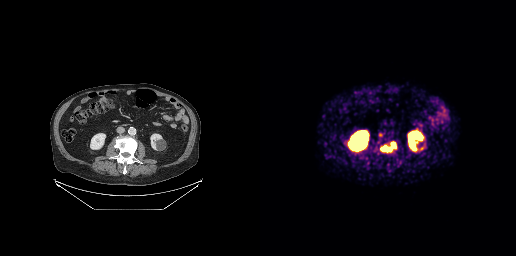
Two-panel axial: CT | PSMA PET, 68Ga tracer. Acquired on GE Discovery 690.
Coordinates are pixels of the whole 516×256 image, on the PET (right) panel. PSMA-avid tumor lesion bounding boxes (partial; 1 more focus not listed):
| # | x0 | y0 | x1 | y1 |
|---|---|---|---|---|
| 1 | 380 | 141 | 396 | 152 |